Left: CT. Right: PSMA PET, same axial level, [18F]PSMA-1007 tracer.
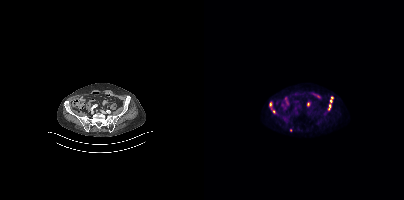
Coordinates are pixels of the whole 404×200 image, on the PET (right) panel. PSMA-avid tumor lesion bounding boxes (x0,y0,x1,y1): [327,96,333,110] [269,101,275,113]. Small PSMA-avid focus (2 to 4 PET voxels across) near (center x, center y): (290, 130).